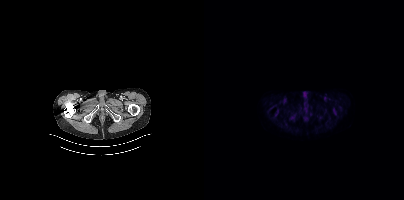
Negative for PSMA-avid disease on this slice.
modality: PSMA PET/CT | tracer: [18F]PSMA-1007 | view: axial